Technique: Two-panel axial: CT | PSMA PET, 68Ga-PSMA tracer. acquired on Siemens Biograph mCT Flow 20. slice position z = -1084 mm. PET matrix 200×200, 4.1 mm in-plane voxel size.
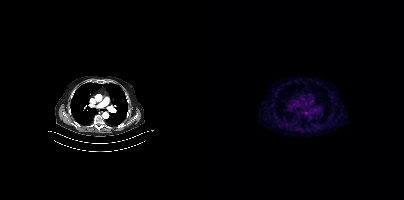
Findings: Coordinates are pixels of the whole 404×200 image, on the PET (right) panel. Small PSMA-avid focus (2 to 4 PET voxels across) near (center x, center y): (306, 112).